Two-panel axial: CT | PSMA PET, [68Ga]Ga-PSMA-11 tracer. Slice 189 of 429. PET matrix 200×200, 4.1 mm in-plane voxel size.
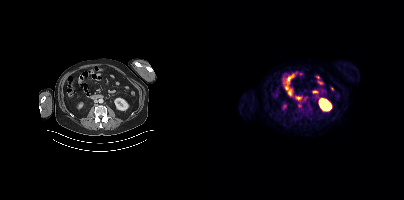
Coordinates are pixels of the whole 404×200 image, on the PET (right) panel. Small PSMA-avid focus (2 to 4 PET voxels across) near (center x, center y): (298, 105).